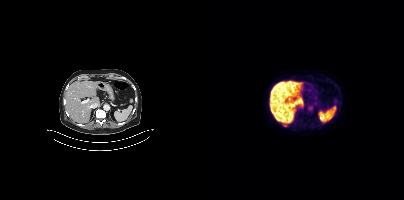
Coordinates are pixels of the whole 404×200 image, on the PET (right) panel. PSMA-avid tumor lesion bounding box (x1, y1, x2, y2): x1=283 y1=124 x2=287 y2=126.